- Left: CT. Right: PSMA PET, same axial level, 18F-PSMA tracer
- acquired on Siemens Biograph mCT Flow 20
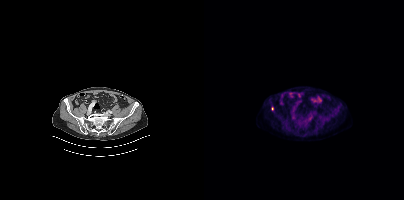
Findings: Coordinates are pixels of the whole 404×200 image, on the PET (right) panel. Small PSMA-avid foci (2 to 4 PET voxels across) near (center x, center y): (310, 118), (272, 108).